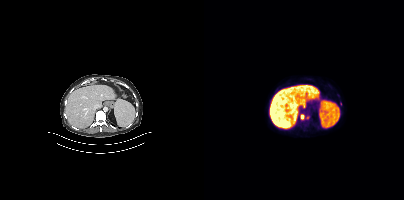
Findings: Coordinates are pixels of the whole 404×200 image, on the PET (right) panel. Small PSMA-avid foci (2 to 4 PET voxels across) near (center x, center y): (307, 117); (302, 116); (340, 103).
- Left: CT. Right: PSMA PET, same axial level, 18F-PSMA tracer
- slice position z = -1184 mm
- PET matrix 200×200, 4.1 mm in-plane voxel size